Paired axial CT (left) and PSMA PET (right), 18F-PSMA tracer. Slice position z = -1654 mm. PET matrix 200×200, 4.1 mm in-plane voxel size.
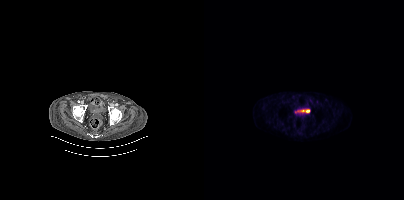
No PSMA-avid tumor lesions on this slice.